Paired axial CT (left) and PSMA PET (right), 18F tracer. Acquired on Siemens Biograph 64-4R TruePoint. Slice position z = -1061 mm. PET matrix 168×168, 4.1 mm in-plane voxel size.
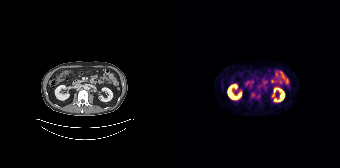
Coordinates are pixels of the whole 340×168 image, on the PET (right) panel. PSMA-avid tumor lesion bounding box (x0, y0)-(x1, y1): (251, 93)-(254, 97). Small PSMA-avid focus (2 to 4 PET voxels across) near (center x, center y): (258, 96).